Paired axial CT (left) and PSMA PET (right), 18F-PSMA tracer. Slice 12 of 435. PET matrix 200×200, 4.1 mm in-plane voxel size.
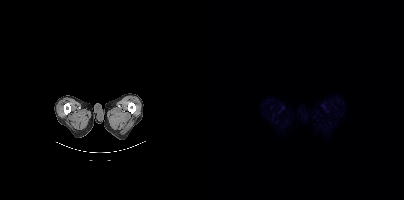
This slice has no annotated PSMA-avid lesion.